modality: PSMA PET/CT | tracer: 68Ga | view: axial | PET matrix: 168×168
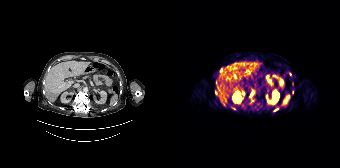
Coordinates are pixels of the whole 340×168 image, on the PET (right) panel. PSMA-avid tumor lesion bounding boxes (x1, y1, x2, y2): x1=250 y1=92 x2=252 y2=97 | x1=220 y1=68 x2=222 y2=72. Small PSMA-avid foci (2 to 4 PET voxels across) near (center x, center y): (275, 110) | (216, 92) | (232, 108) | (290, 74) | (292, 92).